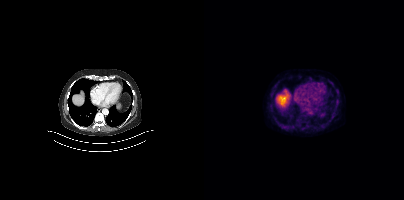
{"image_size":[404,200],"boxes_on":"pet_panel","coord_format":"x0,y0,x1,y1","psma_avid_lesions":false,"modality":"PSMA PET/CT","view":"axial","tracer":"18F"}